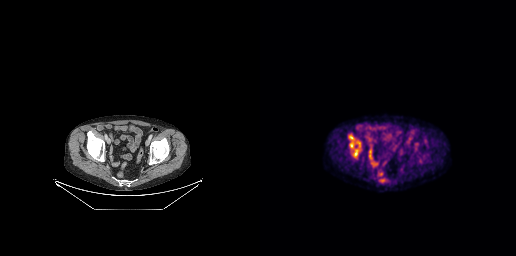
Technique: Paired axial CT (left) and PSMA PET (right), 18F tracer. acquired on GE Discovery 690.
Findings: Coordinates are pixels of the whole 516×256 image, on the PET (right) panel. (showing 3 of 4 foci) PSMA-avid tumor lesion bounding box (x0,y0,x1,y1): [348,135,361,156]. Small PSMA-avid foci (2 to 4 PET voxels across) near (center x, center y): (382, 180), (381, 174).